Technique: Paired axial CT (left) and PSMA PET (right), 68Ga-PSMA tracer. acquired on Siemens Biograph mCT Flow 20. PET matrix 200×200, 4.1 mm in-plane voxel size.
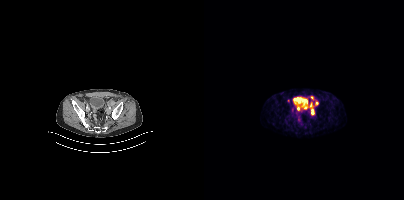
Findings: Coordinates are pixels of the whole 404×200 image, on the PET (right) panel. PSMA-avid tumor lesion bounding box (x0, y0)-(x1, y1): (310, 105)-(314, 114). Small PSMA-avid foci (2 to 4 PET voxels across) near (center x, center y): (305, 107); (298, 108); (316, 103); (312, 97).